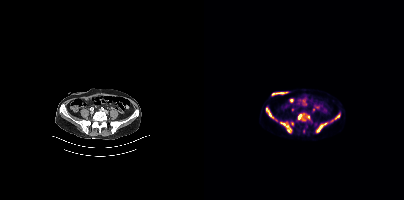
{"image_size":[404,200],"boxes_on":"pet_panel","coord_format":"x0,y0,x1,y1","lesion_bboxes":[[280,122,291,133],[298,113,309,120],[316,122,327,132],[266,107,277,121],[331,114,339,121]],"small_foci_centers":[[292,123]],"modality":"PSMA PET/CT","view":"axial","tracer":"18F-PSMA"}